Two-panel axial: CT | PSMA PET, 18F tracer. Slice position z = -930 mm. PET matrix 200×200, 4.1 mm in-plane voxel size.
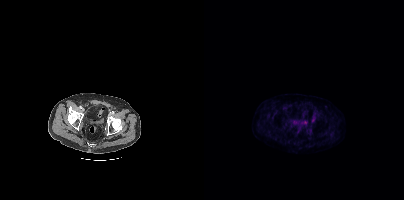
This slice has no annotated PSMA-avid lesion.